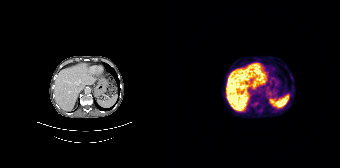
Coordinates are pixels of the whole 340×168 image, on the PET (right) panel. Small PSMA-avid foci (2 to 4 PET voxels across) near (center x, center y): (255, 103) / (226, 98). Two-panel axial: CT | PSMA PET, [68Ga]Ga-PSMA-11 tracer. Acquired on Siemens Biograph 64-4R TruePoint. PET matrix 168×168, 4.1 mm in-plane voxel size.